Technique: Left: CT. Right: PSMA PET, same axial level, 18F-PSMA tracer. slice position z = -74 mm. PET matrix 200×200, 4.1 mm in-plane voxel size.
Note: The head region is masked for de-identification.
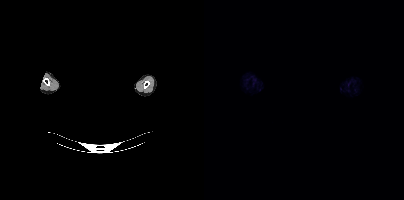
Findings: No tumor lesions annotated on this slice.